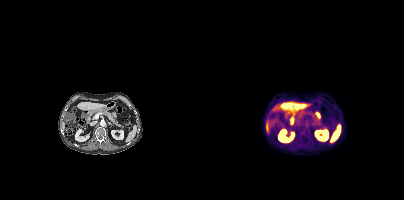
Findings: No tumor lesions annotated on this slice.
- Left: CT. Right: PSMA PET, same axial level, 18F-PSMA tracer
- acquired on Siemens Biograph mCT Flow 20
- slice 196 of 389
- PET matrix 200×200, 4.1 mm in-plane voxel size